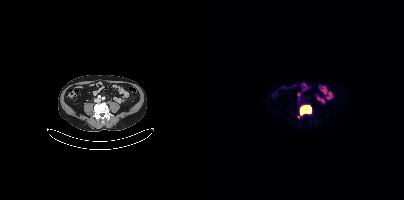
- Two-panel axial: CT | PSMA PET, 18F-PSMA tracer
- PET matrix 200×200, 4.1 mm in-plane voxel size
Findings: Coordinates are pixels of the whole 404×200 image, on the PET (right) panel. PSMA-avid tumor lesion bounding box (x0, y0)-(x1, y1): (297, 105)-(311, 118). Small PSMA-avid focus (2 to 4 PET voxels across) near (center x, center y): (298, 99).